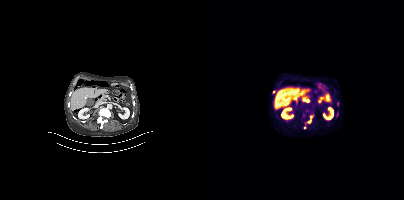
{"modality":"PSMA PET/CT","view":"axial","tracer":"[18F]PSMA-1007","image_size":[404,200],"boxes_on":"pet_panel","coord_format":"x0,y0,x1,y1","lesion_bboxes":[[306,115,313,123]],"small_foci_centers":[[274,91],[304,127],[337,103]]}